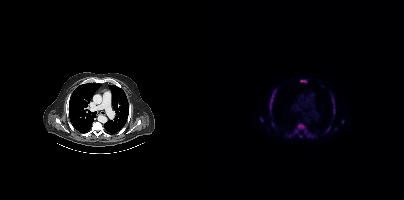
modality: PSMA PET/CT | tracer: [18F]PSMA-1007 | view: axial | PET matrix: 200×200
Coordinates are pixels of the whole 404×200 image, on the PET (right) panel. PSMA-avid tumor lesion bounding boxes (x1, y1, x2, y2): x1=287 y1=123 x2=306 y2=137 | x1=269 y1=90 x2=275 y2=113 | x1=332 y1=96 x2=335 y2=114 | x1=300 y1=80 x2=306 y2=82 | x1=260 y1=117 x2=263 y2=121 | x1=326 y1=127 x2=330 y2=131. Small PSMA-avid foci (2 to 4 PET voxels across) near (center x, center y): (300, 136) | (342, 121) | (308, 135) | (335, 128).